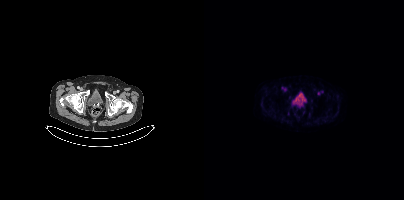
{"modality":"PSMA PET/CT","view":"axial","tracer":"[18F]PSMA-1007","image_size":[404,200],"boxes_on":"pet_panel","coord_format":"x0,y0,x1,y1","psma_avid_lesions":false}